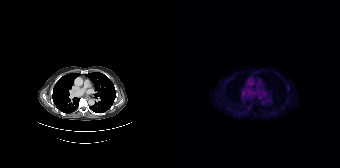
Coordinates are pixels of the whole 340×168 image, on the PET (right) panel. PSMA-avid tumor lesion bounding box (x0, y0)-(x1, y1): (287, 85)-(289, 89).